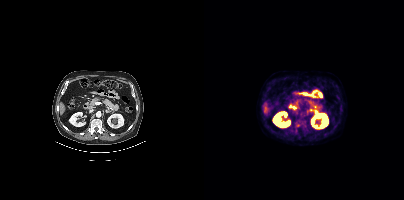
Technique: Left: CT. Right: PSMA PET, same axial level, [18F]PSMA-1007 tracer.
Findings: Coordinates are pixels of the whole 404×200 image, on the PET (right) panel. Small PSMA-avid foci (2 to 4 PET voxels across) near (center x, center y): (297, 125) / (295, 131).